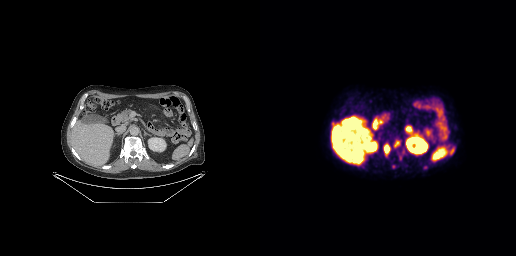
Coordinates are pixels of the whole 516×256 image, on the PET (right) panel. PSMA-avid tumor lesion bounding boxes (x0, y0)-(x1, y1): (384, 144)-(390, 156) | (399, 150)-(405, 160) | (393, 141)-(399, 147). Two-panel axial: CT | PSMA PET, 18F tracer. Acquired on GE Discovery 690. Slice 167 of 299.